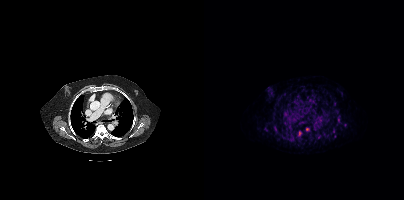
Coordinates are pixels of the whole 404×200 image, on the PET (right) panel. PSMA-avid tumor lesion bounding box (x1, y1, x2, y2): x1=298 y1=131 x2=301 y2=136. Small PSMA-avid focus (2 to 4 PET voxels across) near (center x, center y): (306, 130).